Technique: Left: CT. Right: PSMA PET, same axial level, 68Ga-PSMA tracer. acquired on Siemens Biograph 64-4R TruePoint. slice 165 of 195. PET matrix 168×168, 4.1 mm in-plane voxel size.
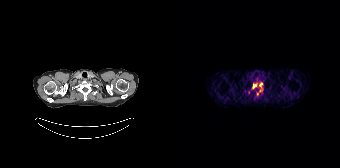
Findings: Coordinates are pixels of the whole 340×168 image, on the PET (right) panel. (showing 2 of 4 foci) PSMA-avid tumor lesion bounding box (x0,y0,x1,y1): [253,84,256,88]. Small PSMA-avid focus (2 to 4 PET voxels across) near (center x, center y): (260, 84).